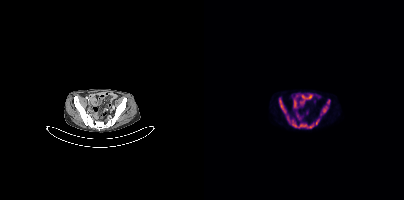
{"modality":"PSMA PET/CT","view":"axial","tracer":"[18F]PSMA-1007","image_size":[404,200],"boxes_on":"pet_panel","coord_format":"x0,y0,x1,y1","partial":true,"lesion_bboxes":[[286,115,314,128],[322,99,330,113],[279,98,286,113],[316,119,319,124]]}